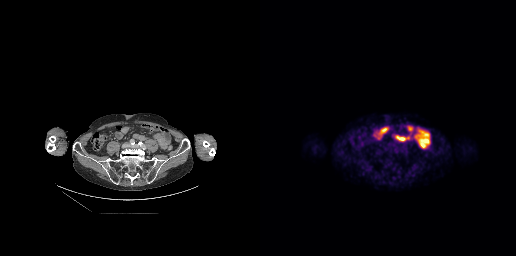
modality: PSMA PET/CT | tracer: 18F | view: axial
Coordinates are pixels of the whole 516×256 image, on the PET (right) panel. Small PSMA-avid focus (2 to 4 PET voxels across) near (center x, center y): (402, 149).